Two-panel axial: CT | PSMA PET, 18F-PSMA tracer. Acquired on Siemens Biograph mCT Flow 20. Slice position z = -598 mm. PET matrix 200×200, 4.1 mm in-plane voxel size.
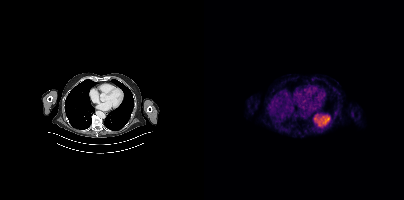
Negative for PSMA-avid disease on this slice.